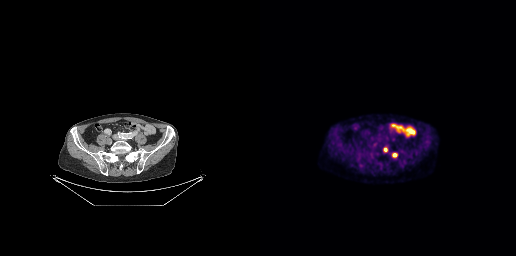
Findings: Coordinates are pixels of the whole 516×256 image, on the PET (right) panel. PSMA-avid tumor lesion bounding box (x0, y0)-(x1, y1): (392, 153)-(397, 157). Small PSMA-avid focus (2 to 4 PET voxels across) near (center x, center y): (385, 149).
Technique: Left: CT. Right: PSMA PET, same axial level, [18F]PSMA-1007 tracer. slice 100 of 263. PET matrix 256×256, 2.7 mm in-plane voxel size.